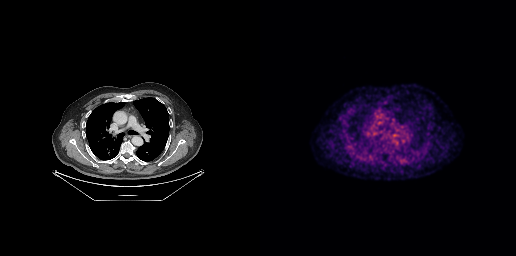
Technique: Paired axial CT (left) and PSMA PET (right), 18F-PSMA tracer. slice position z = -425 mm. PET matrix 256×256, 2.7 mm in-plane voxel size.
Findings: This slice has no annotated PSMA-avid lesion.